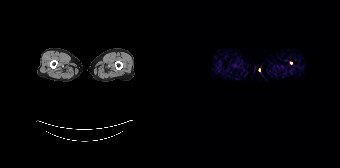
Two-panel axial: CT | PSMA PET, 68Ga-PSMA tracer. Acquired on Siemens Biograph 64-4R TruePoint. Coordinates are pixels of the whole 340×168 image, on the PET (right) panel. Small PSMA-avid focus (2 to 4 PET voxels across) near (center x, center y): (291, 62).